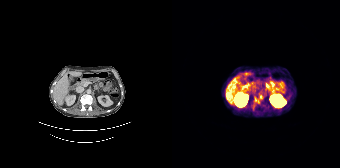
Left: CT. Right: PSMA PET, same axial level, 68Ga-PSMA tracer. Acquired on Siemens Biograph 64-4R TruePoint. PET matrix 168×168, 4.1 mm in-plane voxel size. Coordinates are pixels of the whole 340×168 image, on the PET (right) panel. PSMA-avid tumor lesion bounding box (x1, y1, x2, y2): x1=255 y1=97 x2=259 y2=103. Small PSMA-avid focus (2 to 4 PET voxels across) near (center x, center y): (261, 96).